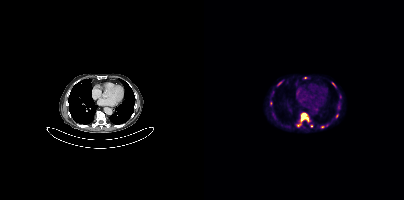
{"modality":"PSMA PET/CT","view":"axial","tracer":"[18F]PSMA-1007","image_size":[404,200],"boxes_on":"pet_panel","coord_format":"x0,y0,x1,y1","partial":true,"lesion_bboxes":[[301,113,309,122],[297,124,301,126],[332,82,335,86]],"small_foci_centers":[[337,115],[322,126],[305,77],[280,83],[311,125]]}